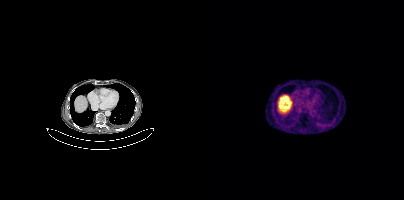
No PSMA-avid tumor lesions on this slice.